Two-panel axial: CT | PSMA PET, 18F tracer. Acquired on Siemens Biograph mCT Flow 20.
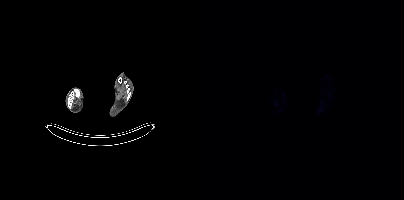
This slice has no annotated PSMA-avid lesion.